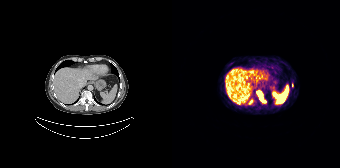
modality: PSMA PET/CT | tracer: 68Ga-PSMA | view: axial
Coordinates are pixels of the whole 340×168 image, on the PET (right) panel. PSMA-avid tumor lesion bounding boxes (x1, y1, x2, y2): x1=256 y1=91 x2=266 y2=102 | x1=250 y1=100 x2=252 y2=104. Small PSMA-avid focus (2 to 4 PET voxels across) near (center x, center y): (292, 85).